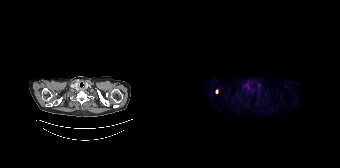
Technique: Paired axial CT (left) and PSMA PET (right), 18F-PSMA tracer. slice 141 of 165.
Findings: Coordinates are pixels of the whole 340×168 image, on the PET (right) panel. Small PSMA-avid focus (2 to 4 PET voxels across) near (center x, center y): (216, 91).